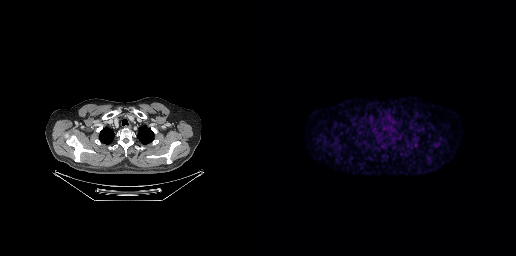
Two-panel axial: CT | PSMA PET, [18F]PSMA-1007 tracer. Slice 251 of 299. PET matrix 256×256, 2.7 mm in-plane voxel size. Negative for PSMA-avid disease on this slice.